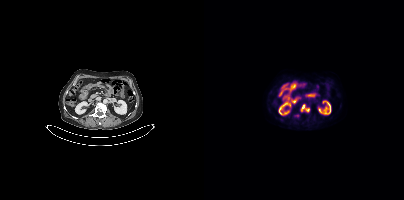
Coordinates are pixels of the whole 404×200 image, on the PET (right) panel. PSMA-avid tumor lesion bounding box (x1, y1, x2, y2): x1=301 y1=104 x2=309 y2=111.